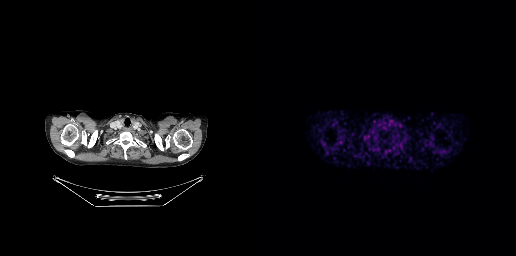
{"image_size":[516,256],"boxes_on":"pet_panel","coord_format":"x0,y0,x1,y1","psma_avid_lesions":false,"modality":"PSMA PET/CT","view":"axial","tracer":"68Ga-PSMA"}